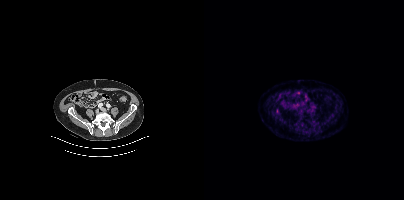
Left: CT. Right: PSMA PET, same axial level, 68Ga tracer. Coordinates are pixels of the whole 404×200 image, on the PET (right) panel. Small PSMA-avid focus (2 to 4 PET voxels across) near (center x, center y): (277, 110).